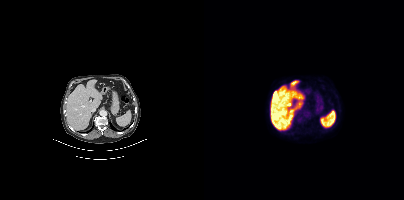
{"image_size":[404,200],"boxes_on":"pet_panel","coord_format":"x0,y0,x1,y1","psma_avid_lesions":false,"modality":"PSMA PET/CT","view":"axial","tracer":"18F-PSMA"}